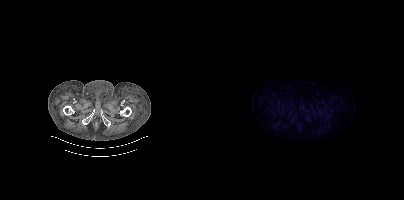
No PSMA-avid tumor lesions on this slice. Left: CT. Right: PSMA PET, same axial level, 18F tracer. Slice 27 of 344. PET matrix 200×200, 4.1 mm in-plane voxel size.